Left: CT. Right: PSMA PET, same axial level, [18F]PSMA-1007 tracer. Slice position z = -1497 mm.
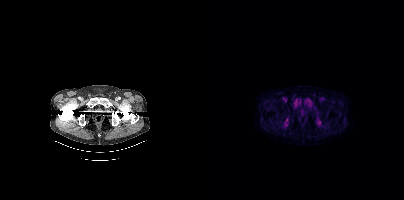
Negative for PSMA-avid disease on this slice.